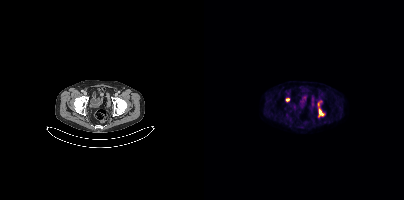
Technique: Two-panel axial: CT | PSMA PET, 18F-PSMA tracer. acquired on Siemens Biograph mCT Flow 20. slice position z = -246 mm.
Findings: Coordinates are pixels of the whole 404×200 image, on the PET (right) panel. PSMA-avid tumor lesion bounding boxes (x1, y1, x2, y2): x1=318 y1=108 x2=324 y2=116 / x1=317 y1=101 x2=321 y2=106 / x1=285 y1=98 x2=289 y2=101.